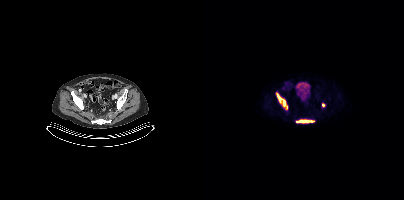
Technique: Left: CT. Right: PSMA PET, same axial level, 18F tracer.
Findings: Coordinates are pixels of the whole 404×200 image, on the PET (right) panel. PSMA-avid tumor lesion bounding boxes (x1, y1, x2, y2): x1=276 y1=93 x2=287 y2=109 / x1=296 y1=120 x2=313 y2=122. Small PSMA-avid focus (2 to 4 PET voxels across) near (center x, center y): (323, 105).